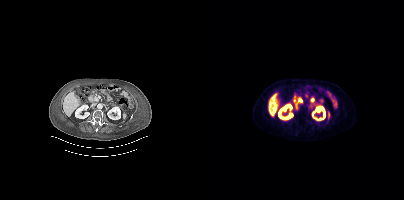
Paired axial CT (left) and PSMA PET (right), 18F-PSMA tracer. Acquired on Siemens Biograph mCT Flow 20. Slice 152 of 344. PET matrix 200×200, 4.1 mm in-plane voxel size. Negative for PSMA-avid disease on this slice.